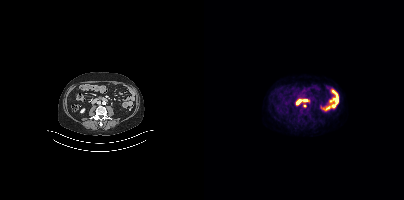
modality: PSMA PET/CT | tracer: [18F]PSMA-1007 | view: axial
Coordinates are pixels of the whole 404×200 image, on the PET (right) panel. Small PSMA-avid focus (2 to 4 PET voxels across) near (center x, center y): (304, 106).